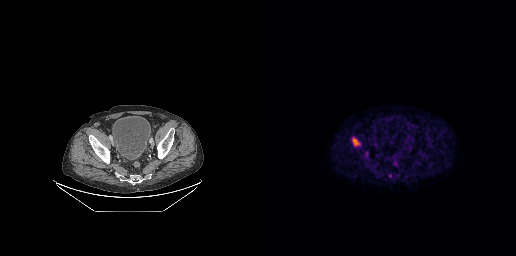
modality: PSMA PET/CT | tracer: 18F | view: axial
Coordinates are pixels of the whole 516×256 image, on the PET (right) panel. (showing 1 of 2 foci) PSMA-avid tumor lesion bounding box (x1, y1, x2, y2): x1=353 y1=140 x2=357 y2=144.